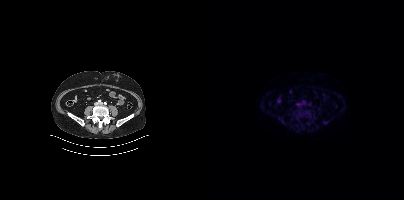
Findings: Only PSMA-avid lesion pieces thinner than 2 PET voxels on this slice (not listed).
Technique: Paired axial CT (left) and PSMA PET (right), 18F tracer. PET matrix 200×200, 4.1 mm in-plane voxel size.